- Two-panel axial: CT | PSMA PET, [18F]PSMA-1007 tracer
- acquired on Siemens Biograph mCT Flow 20
- slice position z = -1347 mm
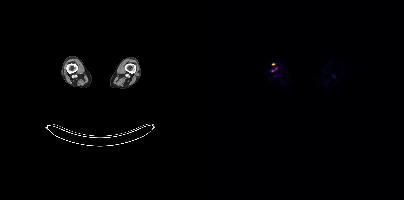
Findings: Coordinates are pixels of the whole 404×200 image, on the PET (right) panel. Small PSMA-avid foci (2 to 4 PET voxels across) near (center x, center y): (273, 63) (272, 70).